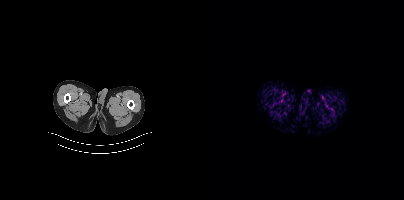
{"modality":"PSMA PET/CT","view":"axial","tracer":"[18F]PSMA-1007","image_size":[404,200],"boxes_on":"pet_panel","coord_format":"x0,y0,x1,y1","psma_avid_lesions":false}